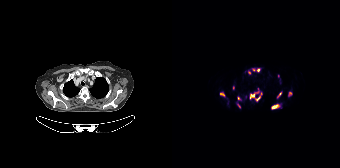
Coordinates are pixels of the whole 340×168 image, on the PET (right) panel. PSMA-avid tumor lesion bounding boxes:
| # | x0 | y0 | x1 | y1 |
|---|---|---|---|---|
| 1 | 249 | 88 | 262 | 101 |
| 2 | 271 | 104 | 281 | 109 |
| 3 | 220 | 92 | 225 | 97 |
| 4 | 288 | 92 | 291 | 96 |
| 5 | 256 | 68 | 260 | 71 |
| 6 | 277 | 92 | 281 | 97 |
Small PSMA-avid foci (2 to 4 PET voxels across) near (center x, center y): (238, 105); (233, 87); (238, 98); (249, 72); (278, 76); (253, 69).
Two-panel axial: CT | PSMA PET, [18F]PSMA-1007 tracer.